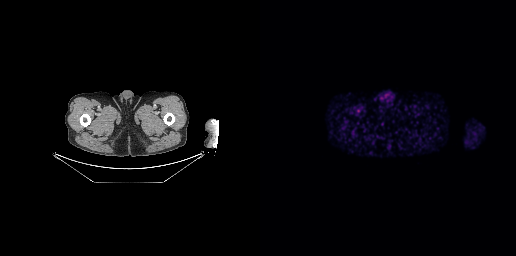
This slice has no annotated PSMA-avid lesion.